Paired axial CT (left) and PSMA PET (right), [18F]PSMA-1007 tracer. Slice 86 of 423. PET matrix 200×200, 4.1 mm in-plane voxel size.
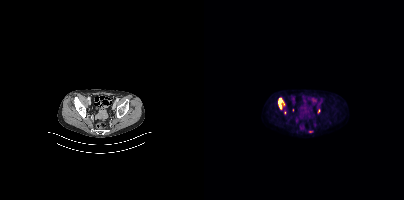
Coordinates are pixels of the whole 404×200 image, on the PET (right) panel. (showing 3 of 5 foci) PSMA-avid tumor lesion bounding box (x1, y1, x2, y2): x1=278 y1=98 x2=284 y2=109. Small PSMA-avid foci (2 to 4 PET voxels across) near (center x, center y): (319, 110) / (310, 131).